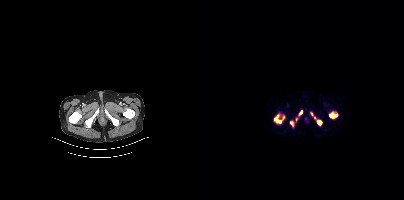
Findings: Coordinates are pixels of the whole 404×200 image, on the PET (right) panel. PSMA-avid tumor lesion bounding boxes (x0, y0)-(x1, y1): (274, 114)-(284, 123); (329, 112)-(337, 118); (317, 120)-(322, 125); (290, 120)-(294, 127); (299, 110)-(302, 115). Small PSMA-avid foci (2 to 4 PET voxels across) near (center x, center y): (311, 113); (296, 119); (314, 117).
Technique: Left: CT. Right: PSMA PET, same axial level, 18F tracer. acquired on Siemens Biograph mCT Flow 20. PET matrix 200×200, 4.1 mm in-plane voxel size.